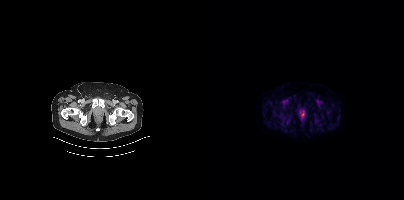
{"modality":"PSMA PET/CT","view":"axial","tracer":"[18F]PSMA-1007","image_size":[404,200],"boxes_on":"pet_panel","coord_format":"x0,y0,x1,y1","psma_avid_lesions":false}